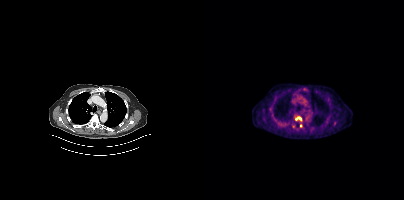
modality: PSMA PET/CT | tracer: 18F-PSMA | view: axial
Coordinates are pixels of the whole 404×200 image, on the PET (right) panel. PSMA-avid tumor lesion bounding box (x0,y0,x1,y1): [296,117,301,120]. Small PSMA-avid focus (2 to 4 PET voxels across) near (center x, center y): (300, 125).